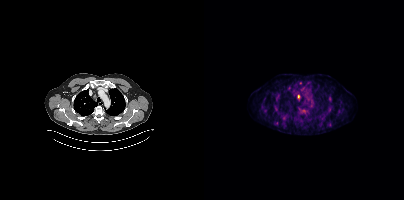
Coordinates are pixels of the whole 404×200 image, on the PET (right) panel. (showing 4 of 5 foci) Small PSMA-avid foci (2 to 4 PET voxels across) near (center x, center y): (298, 96) | (307, 110) | (276, 123) | (302, 110).
modality: PSMA PET/CT | tracer: 18F-PSMA | view: axial